Left: CT. Right: PSMA PET, same axial level, [18F]PSMA-1007 tracer. Slice 111 of 423.
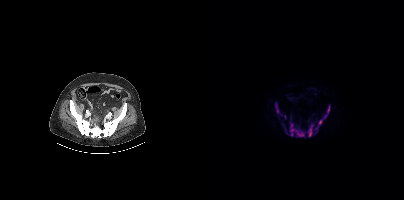
Coordinates are pixels of the whole 404×200 image, on the PET (right) panel. PSMA-avid tumor lesion bounding boxes (partial; 1 more focus not listed):
| # | x0 | y0 | x1 | y1 |
|---|---|---|---|---|
| 1 | 290 | 123 | 304 | 137 |
| 2 | 315 | 105 | 330 | 129 |
| 3 | 307 | 124 | 313 | 136 |
| 4 | 275 | 103 | 279 | 113 |
Small PSMA-avid foci (2 to 4 PET voxels across) near (center x, center y): (286, 132); (316, 131).